Paired axial CT (left) and PSMA PET (right), 68Ga tracer. PET matrix 168×168, 4.1 mm in-plane voxel size.
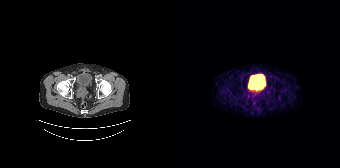
No tumor lesions annotated on this slice.